Technique: Left: CT. Right: PSMA PET, same axial level, 18F tracer.
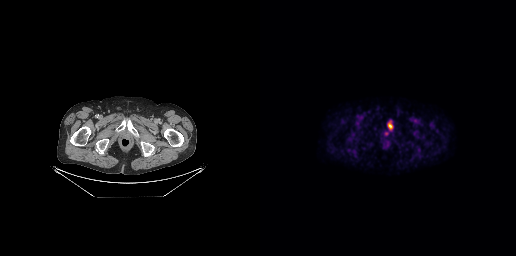
Findings: Coordinates are pixels of the whole 516×256 image, on the PET (right) panel. PSMA-avid tumor lesion bounding box (x0,y0,x1,y1): [388,123,392,129].